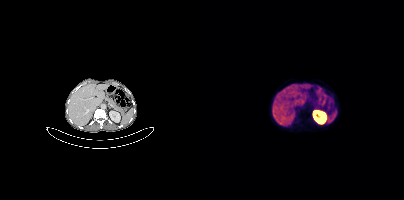
{"image_size":[404,200],"boxes_on":"pet_panel","coord_format":"x0,y0,x1,y1","psma_avid_lesions":false,"modality":"PSMA PET/CT","view":"axial","tracer":"68Ga"}